- Paired axial CT (left) and PSMA PET (right), 68Ga tracer
- acquired on GE Discovery 690
- slice position z = -581 mm
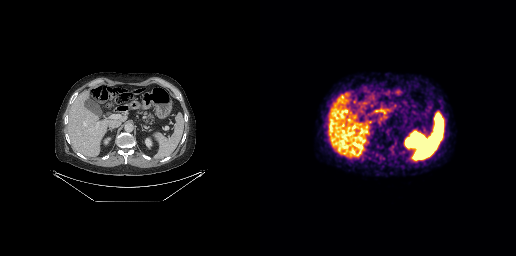
Findings: No PSMA-avid tumor lesions on this slice.